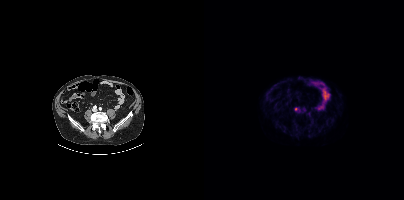
Coordinates are pixels of the whole 404×200 image, on the PET (right) panel. Small PSMA-avid focus (2 to 4 PET voxels across) near (center x, center y): (296, 109).